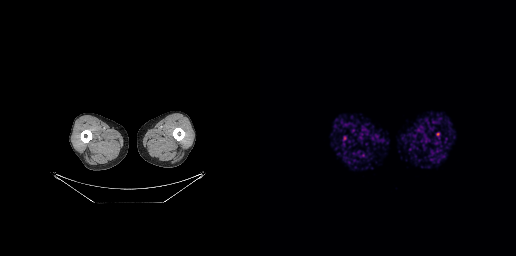
Paired axial CT (left) and PSMA PET (right), 68Ga-PSMA tracer. Coordinates are pixels of the whole 516×256 image, on the PET (right) panel. PSMA-avid tumor lesion bounding box (x1, y1, x2, y2): x1=343 y1=136 x2=346 y2=140. Small PSMA-avid focus (2 to 4 PET voxels across) near (center x, center y): (438, 134).